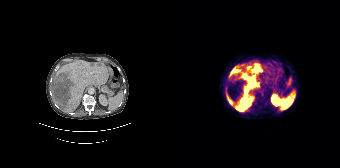
Findings: Coordinates are pixels of the whole 340×168 image, on the PET (right) panel. PSMA-avid tumor lesion bounding boxes (x0, y0)-(x1, y1): (226, 89)-(254, 111) / (229, 66)-(259, 87) / (246, 62)-(261, 73).
Technique: Left: CT. Right: PSMA PET, same axial level, [68Ga]Ga-PSMA-11 tracer. slice 113 of 195.